Technique: Two-panel axial: CT | PSMA PET, [18F]PSMA-1007 tracer. acquired on Siemens Biograph mCT Flow 20. slice position z = -642 mm.
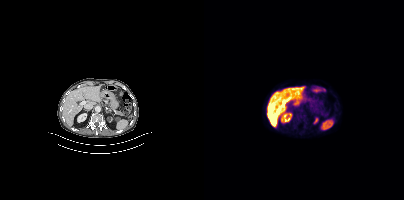
Findings: Negative for PSMA-avid disease on this slice.